- Paired axial CT (left) and PSMA PET (right), 18F tracer
- PET matrix 200×200, 4.1 mm in-plane voxel size
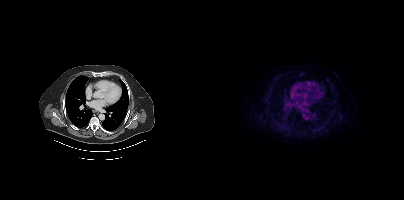
Findings: This slice has no annotated PSMA-avid lesion.